modality: PSMA PET/CT | tracer: [68Ga]Ga-PSMA-11 | view: axial
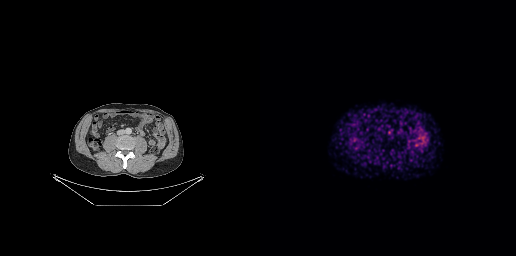
Negative for PSMA-avid disease on this slice.